modality: PSMA PET/CT | tracer: 18F-PSMA | view: axial
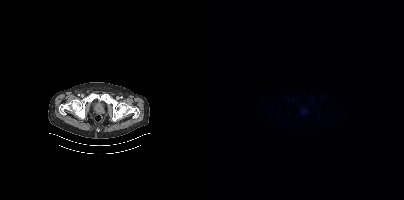
This slice has no annotated PSMA-avid lesion.